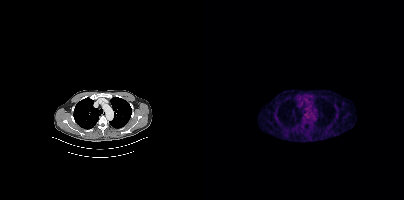
Paired axial CT (left) and PSMA PET (right), 18F-PSMA tracer. Acquired on Siemens Biograph mCT Flow 20. No PSMA-avid tumor lesions on this slice.